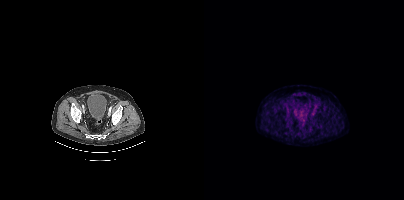
No PSMA-avid tumor lesions on this slice. Left: CT. Right: PSMA PET, same axial level, 18F-PSMA tracer. Slice position z = -390 mm.